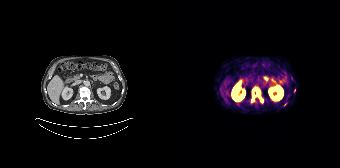
Coordinates are pixels of the whole 340×168 image, on the PET (right) panel. (showing 4 of 5 foci) PSMA-avid tumor lesion bounding boxes (x1, y1, x2, y2): x1=254 y1=88 x2=259 y2=96 / x1=252 y1=92 x2=254 y2=101 / x1=283 y1=102 x2=287 y2=106. Small PSMA-avid focus (2 to 4 PET voxels across) near (center x, center y): (261, 101). Two-panel axial: CT | PSMA PET, 68Ga-PSMA tracer. PET matrix 168×168, 4.1 mm in-plane voxel size.